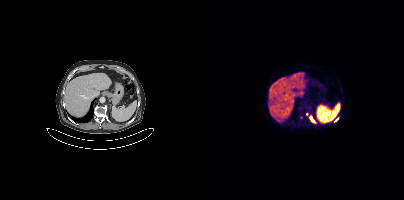
Technique: Left: CT. Right: PSMA PET, same axial level, 18F tracer. slice 230 of 419. PET matrix 200×200, 4.1 mm in-plane voxel size.
Findings: Coordinates are pixels of the whole 404×200 image, on the PET (right) panel. (showing 2 of 4 foci) PSMA-avid tumor lesion bounding boxes (x0,y0,x1,y1): [310,116,314,122], [334,118,338,121].